- Two-panel axial: CT | PSMA PET, 18F tracer
- acquired on Siemens Biograph mCT Flow 20
- PET matrix 200×200, 4.1 mm in-plane voxel size
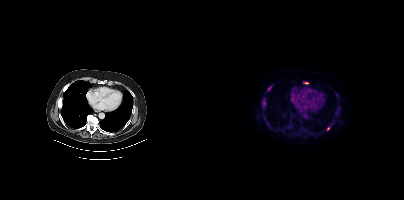
Findings: Coordinates are pixels of the whole 404×200 image, on the PET (right) panel. PSMA-avid tumor lesion bounding boxes (x0, y0)-(x1, y1): (262, 98)-(265, 107) / (267, 86)-(271, 90) / (304, 82)-(308, 84). Small PSMA-avid focus (2 to 4 PET voxels across) near (center x, center y): (328, 128).